Two-panel axial: CT | PSMA PET, [18F]PSMA-1007 tracer. Acquired on Siemens Biograph mCT Flow 20.
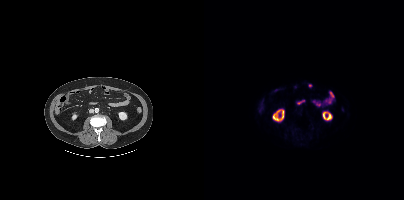
This slice has no annotated PSMA-avid lesion.